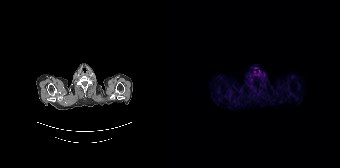
No PSMA-avid tumor lesions on this slice.